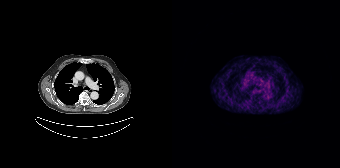
- Paired axial CT (left) and PSMA PET (right), 68Ga-PSMA tracer
Findings: This slice has no annotated PSMA-avid lesion.